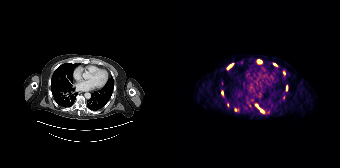
modality: PSMA PET/CT | tracer: 68Ga | view: axial | PET matrix: 168×168
Coordinates are pixels of the whole 340×168 image, on the PET (right) panel. (showing 7 of 11 foci) PSMA-avid tumor lesion bounding box (x0,y0,x1,y1): [227,63,233,69]. Small PSMA-avid foci (2 to 4 PET voxels across) near (center x, center y): (259, 61); (286, 87); (262, 110); (275, 64); (227, 105); (258, 107).